- Two-panel axial: CT | PSMA PET, 18F tracer
- acquired on Siemens Biograph mCT Flow 20
- an anonymization step blacked out a rectangle over the head in this scan
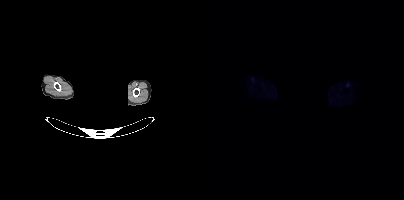
Findings: This slice has no annotated PSMA-avid lesion.